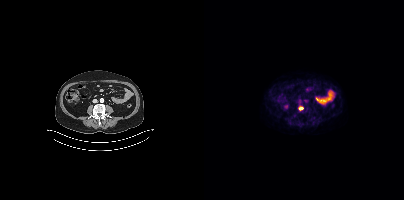
Coordinates are pixels of the whole 404×200 image, on the PET (right) panel. PSMA-avid tumor lesion bounding box (x0,y0,x1,y1): [299,106,303,110].